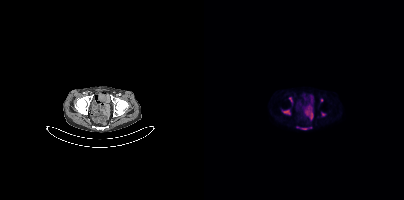
{"modality":"PSMA PET/CT","view":"axial","tracer":"18F-PSMA","image_size":[404,200],"boxes_on":"pet_panel","coord_format":"x0,y0,x1,y1","partial":true,"lesion_bboxes":[[284,110,289,114],[301,128,307,129]],"small_foci_centers":[[323,114],[290,99],[321,100]]}